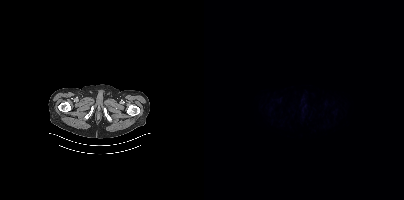
No tumor lesions annotated on this slice.